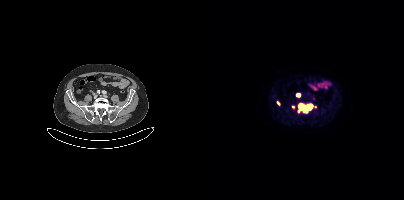
Coordinates are pixels of the whole 404×200 image, on the PET (right) panel. (showing 4 of 5 foci) PSMA-avid tumor lesion bounding boxes (x1, y1, x2, y2): x1=299 y1=104 x2=312 y2=111 / x1=296 y1=93 x2=300 y2=96. Small PSMA-avid foci (2 to 4 PET voxels across) near (center x, center y): (278, 102) / (293, 107).